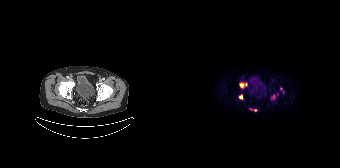
Findings: Coordinates are pixels of the whole 340×168 image, on the PET (right) panel. (showing 4 of 6 foci) PSMA-avid tumor lesion bounding boxes (x1, y1, x2, y2): x1=239 y1=82 x2=247 y2=88; x1=239 y1=95 x2=242 y2=99. Small PSMA-avid foci (2 to 4 PET voxels across) near (center x, center y): (255, 110); (273, 96).
- Left: CT. Right: PSMA PET, same axial level, [18F]PSMA-1007 tracer
- acquired on Siemens Biograph 64-4R TruePoint